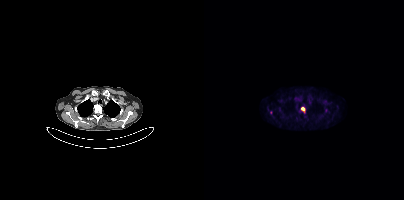
Coordinates are pixels of the whole 404×200 image, on the PET (right) panel. Small PSMA-avid foci (2 to 4 PET voxels across) near (center x, center y): (302, 108) | (271, 112).